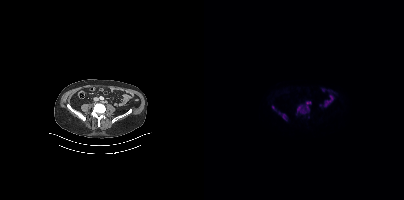
Technique: Paired axial CT (left) and PSMA PET (right), 18F tracer. slice 148 of 395.
Findings: Coordinates are pixels of the whole 404×200 image, on the PET (right) panel. PSMA-avid tumor lesion bounding boxes (x0,y0,x1,y1): [297,101,310,113], [282,114,286,120]. Small PSMA-avid focus (2 to 4 PET voxels across) near (center x, center y): (273, 107).